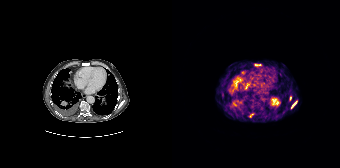
- Paired axial CT (left) and PSMA PET (right), [68Ga]Ga-PSMA-11 tracer
Findings: Coordinates are pixels of the whole 340×168 image, on the PET (right) panel. (showing 5 of 7 foci) PSMA-avid tumor lesion bounding boxes (x1, y1, x2, y2): x1=254 y1=63 x2=261 y2=67 | x1=234 y1=81 x2=237 y2=86 | x1=291 y1=102 x2=296 y2=107. Small PSMA-avid foci (2 to 4 PET voxels across) near (center x, center y): (222, 94) | (290, 98).